Left: CT. Right: PSMA PET, same axial level, 18F tracer. PET matrix 200×200, 4.1 mm in-plane voxel size.
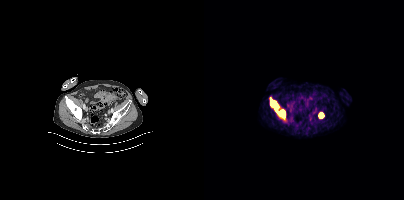
Coordinates are pixels of the whole 404×200 image, on the PET (right) panel. PSMA-avid tumor lesion bounding boxes:
| # | x0 | y0 | x1 | y1 |
|---|---|---|---|---|
| 1 | 269 | 97 | 285 | 119 |
| 2 | 318 | 112 | 324 | 118 |